- Left: CT. Right: PSMA PET, same axial level, 68Ga tracer
- slice position z = -360 mm
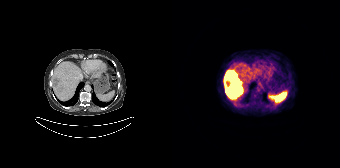
Findings: Coordinates are pixels of the whole 340×168 image, on the PET (right) panel. PSMA-avid tumor lesion bounding box (x0,y0,x1,y1): [224,71,242,98].